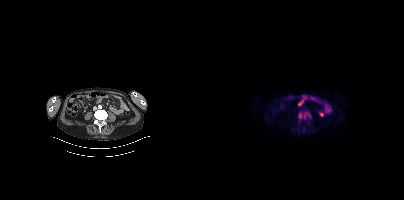
Paired axial CT (left) and PSMA PET (right), 18F-PSMA tracer. Slice position z = -1260 mm.
Coordinates are pixels of the whole 404×200 image, on the PET (right) panel. PSMA-avid tumor lesion bounding boxes:
| # | x0 | y0 | x1 | y1 |
|---|---|---|---|---|
| 1 | 298 | 111 | 311 | 121 |